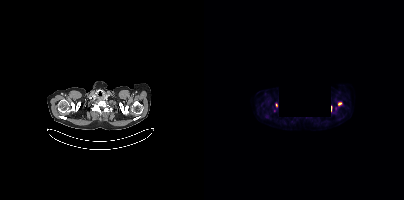
Coordinates are pixels of the whole 404×200 image, on the PET (right) panel. (showing 2 of 3 foci) Small PSMA-avid foci (2 to 4 PET voxels across) near (center x, center y): (339, 103) (276, 105).
modality: PSMA PET/CT | tracer: 18F | view: axial | PET matrix: 200×200 | deidentification: rectangle blanked before release